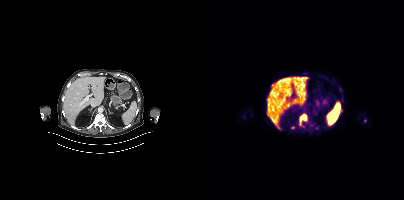
{"modality":"PSMA PET/CT","view":"axial","tracer":"18F","image_size":[404,200],"boxes_on":"pet_panel","coord_format":"x0,y0,x1,y1","partial":true,"lesion_bboxes":[[300,114,306,120],[339,101,341,105]],"small_foci_centers":[[291,127],[303,126],[364,120]]}